- Left: CT. Right: PSMA PET, same axial level, 18F tracer
- slice 69 of 165
- PET matrix 168×168, 4.1 mm in-plane voxel size
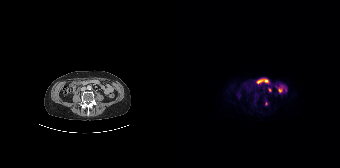
Findings: Coordinates are pixels of the whole 340×168 image, on the PET (right) panel. Small PSMA-avid focus (2 to 4 PET voxels across) near (center x, center y): (265, 103).